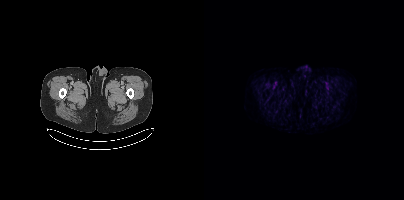
Coordinates are pixels of the whole 404×200 image, on the PET (right) panel. Small PSMA-avid focus (2 to 4 PET voxels across) near (center x, center y): (271, 90).